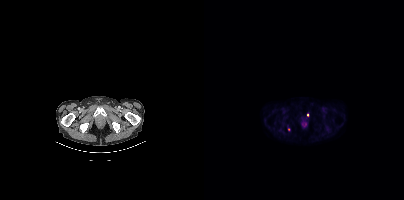
{"image_size":[404,200],"boxes_on":"pet_panel","coord_format":"x0,y0,x1,y1","lesion_bboxes":[],"small_foci_centers":[[307,115],[288,129]],"modality":"PSMA PET/CT","view":"axial","tracer":"[18F]PSMA-1007"}